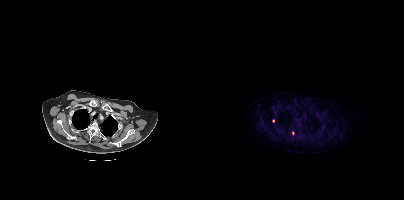
Two-panel axial: CT | PSMA PET, 18F-PSMA tracer. Coordinates are pixels of the whole 404×200 image, on the PET (right) panel. Small PSMA-avid foci (2 to 4 PET voxels across) near (center x, center y): (292, 133), (273, 120).